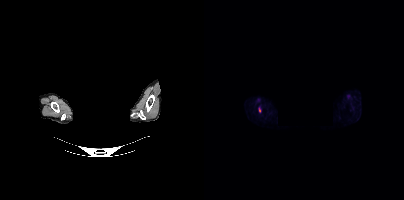
{"modality":"PSMA PET/CT","view":"axial","tracer":"[18F]PSMA-1007","image_size":[404,200],"boxes_on":"pet_panel","coord_format":"x0,y0,x1,y1","deidentification":"face masked with black rectangle","partial":true,"lesion_bboxes":[[258,107,261,112]]}